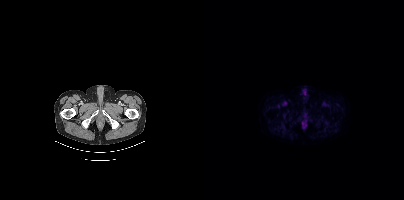
Technique: Two-panel axial: CT | PSMA PET, 18F tracer. slice position z = -1603 mm. PET matrix 200×200, 4.1 mm in-plane voxel size.
Findings: This slice has no annotated PSMA-avid lesion.